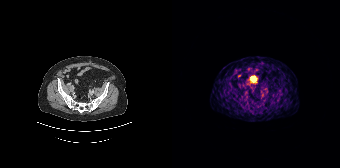
Two-panel axial: CT | PSMA PET, 68Ga tracer. Acquired on Siemens Biograph 64-4R TruePoint. Slice position z = -590 mm. This slice has no annotated PSMA-avid lesion.